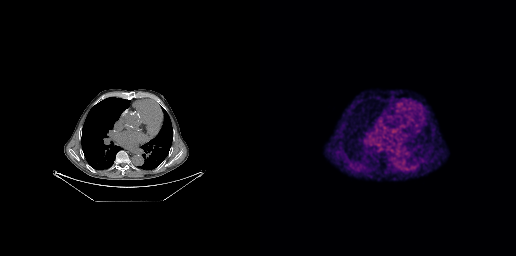
- Paired axial CT (left) and PSMA PET (right), [68Ga]Ga-PSMA-11 tracer
Findings: Negative for PSMA-avid disease on this slice.